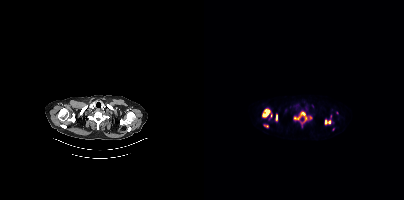
modality: PSMA PET/CT | tracer: [18F]PSMA-1007 | view: axial
Coordinates are pixels of the whole 404×200 image, on the PET (right) panel. (showing 6 of 8 foci) PSMA-avid tumor lesion bounding boxes (x0,y0,x1,y1): [294,112,306,121]; [262,109,270,117]; [325,120,330,124]; [276,115,277,120]. Small PSMA-avid foci (2 to 4 PET voxels across) near (center x, center y): (310, 117); (267, 125).